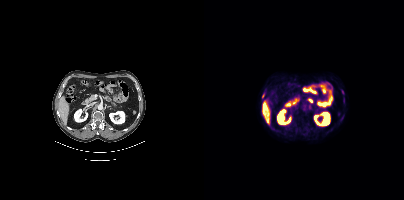
Coordinates are pixels of the whole 404×200 image, on the PET (right) panel. Small PSMA-avid foci (2 to 4 PET voxels across) near (center x, center y): (342, 91) | (263, 95). Two-panel axial: CT | PSMA PET, 18F-PSMA tracer. Slice 212 of 438. PET matrix 200×200, 4.1 mm in-plane voxel size.